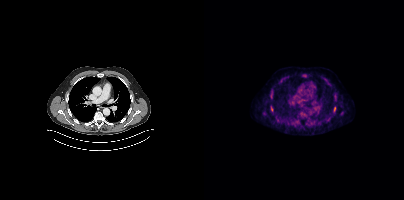
Coordinates are pixels of the whole 404×200 image, on the PET (right) panel. (showing 5 of 7 foci) PSMA-avid tumor lesion bounding boxes (x0,y0,x1,y1): [271,107,273,111]; [334,107,335,111]. Small PSMA-avid foci (2 to 4 PET voxels across) near (center x, center y): (271, 96); (284, 78); (328, 83). Left: CT. Right: PSMA PET, same axial level, [18F]PSMA-1007 tracer. Slice position z = 1616 mm.